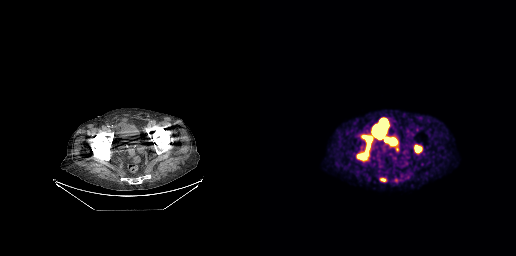
Left: CT. Right: PSMA PET, same axial level, 18F-PSMA tracer. Slice 73 of 263. PET matrix 256×256, 2.7 mm in-plane voxel size. Coordinates are pixels of the whole 516×256 image, on the PET (right) panel. PSMA-avid tumor lesion bounding boxes (x0, y0)-(x1, y1): (372, 118)-(388, 139); (357, 135)-(372, 160); (415, 146)-(421, 151); (380, 178)-(386, 181).